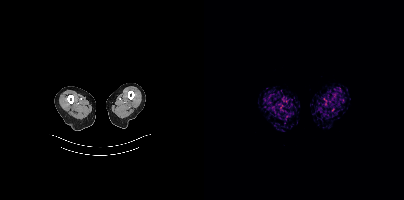
- Paired axial CT (left) and PSMA PET (right), 18F-PSMA tracer
- acquired on Siemens Biograph mCT Flow 20
Findings: Negative for PSMA-avid disease on this slice.